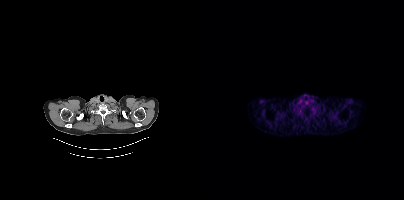
modality: PSMA PET/CT | tracer: [68Ga]Ga-PSMA-11 | view: axial
This slice has no annotated PSMA-avid lesion.